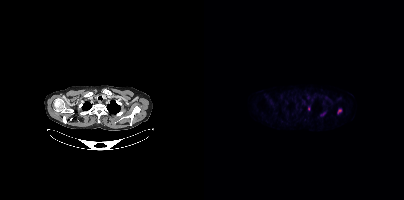
{"modality":"PSMA PET/CT","view":"axial","tracer":"18F-PSMA","image_size":[404,200],"boxes_on":"pet_panel","coord_format":"x0,y0,x1,y1","lesion_bboxes":[[320,111,326,116],[337,109,341,113]],"small_foci_centers":[[308,108]]}